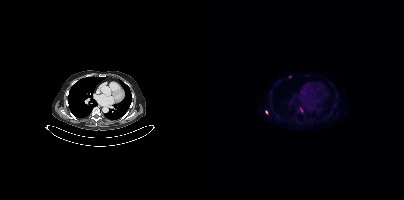
Coordinates are pixels of the whole 404×200 image, on the PET (right) panel. Small PSMA-avid foci (2 to 4 PET voxels across) near (center x, center y): (301, 109) | (266, 112) | (289, 76).